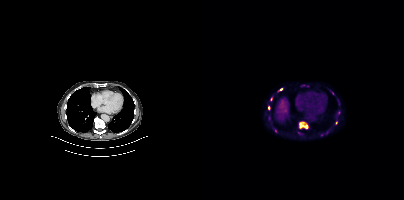
{"modality":"PSMA PET/CT","view":"axial","tracer":"18F-PSMA","image_size":[404,200],"boxes_on":"pet_panel","coord_format":"x0,y0,x1,y1","partial":true,"lesion_bboxes":[[299,122,307,128]],"small_foci_centers":[[281,89],[268,107],[271,99],[336,122]]}